- Left: CT. Right: PSMA PET, same axial level, [18F]PSMA-1007 tracer
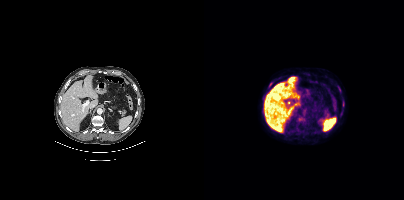
Findings: Coordinates are pixels of the whole 404×200 image, on the PET (right) panel. Small PSMA-avid foci (2 to 4 PET voxels across) near (center x, center y): (270, 84); (344, 106).